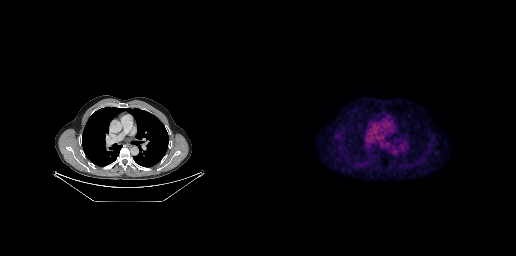
Left: CT. Right: PSMA PET, same axial level, 18F tracer. Slice position z = -269 mm. Negative for PSMA-avid disease on this slice.